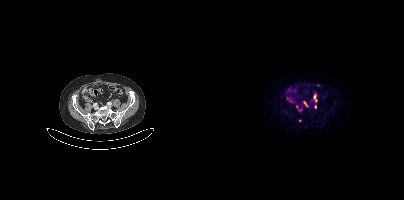
{"modality":"PSMA PET/CT","view":"axial","tracer":"18F","image_size":[404,200],"boxes_on":"pet_panel","coord_format":"x0,y0,x1,y1","lesion_bboxes":[[314,95,317,101]],"small_foci_centers":[[306,104],[315,107],[296,106],[299,120]]}